Technique: Two-panel axial: CT | PSMA PET, 68Ga tracer. slice position z = -1234 mm.
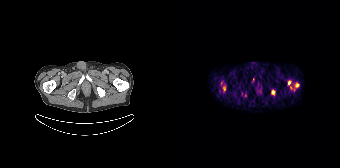
Findings: Coordinates are pixels of the whole 340×168 image, on the PET (right) panel. PSMA-avid tumor lesion bounding boxes (x0,y0,x1,y1): [288,80,290,85], [223,86,225,90], [272,90,274,94]. Small PSMA-avid foci (2 to 4 PET voxels across) near (center x, center y): (297, 85), (221, 82).